- Left: CT. Right: PSMA PET, same axial level, [18F]PSMA-1007 tracer
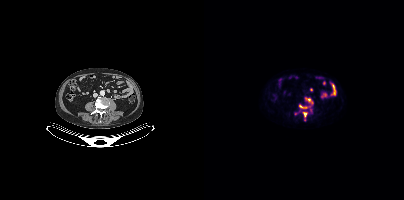
Findings: Coordinates are pixels of the whole 404×200 image, on the PET (right) panel. (showing 2 of 3 foci) PSMA-avid tumor lesion bounding boxes (x0, y0)-(x1, y1): (299, 105)-(304, 108) / (303, 112)-(306, 116).